Technique: Left: CT. Right: PSMA PET, same axial level, [18F]PSMA-1007 tracer. slice position z = -437 mm.
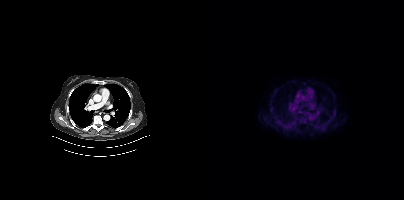
Findings: No PSMA-avid tumor lesions on this slice.